modality: PSMA PET/CT | tracer: [18F]PSMA-1007 | view: axial | PET matrix: 256×256
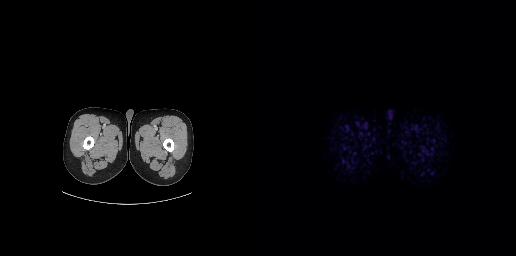
No tumor lesions annotated on this slice.